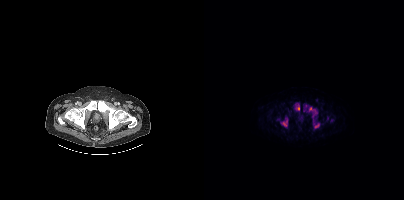
Technique: Two-panel axial: CT | PSMA PET, [18F]PSMA-1007 tracer. slice 143 of 508.
Findings: Coordinates are pixels of the whole 404×200 image, on the PET (right) panel. PSMA-avid tumor lesion bounding boxes (x0, y0)-(x1, y1): (309, 107)-(317, 113) | (281, 119)-(287, 126) | (294, 103)-(299, 110) | (315, 124)-(319, 128). Small PSMA-avid foci (2 to 4 PET voxels across) near (center x, center y): (313, 118) | (304, 108).